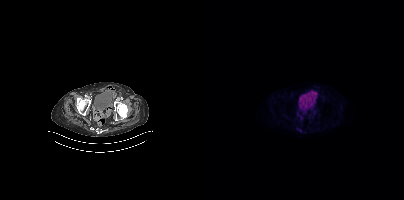
Only PSMA-avid lesion pieces thinner than 2 PET voxels on this slice (not listed).